Left: CT. Right: PSMA PET, same axial level, 18F tracer. PET matrix 200×200, 4.1 mm in-plane voxel size.
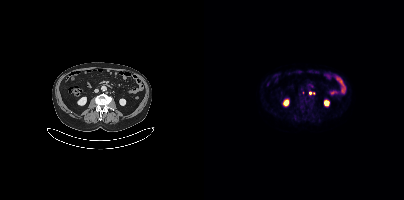
This slice has no annotated PSMA-avid lesion.